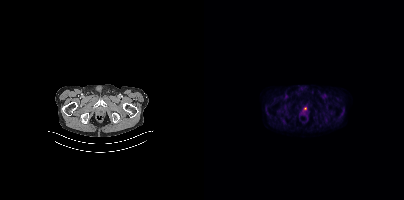
{"image_size":[404,200],"boxes_on":"pet_panel","coord_format":"x0,y0,x1,y1","lesion_bboxes":[],"small_foci_centers":[[305,108]],"modality":"PSMA PET/CT","view":"axial","tracer":"18F"}